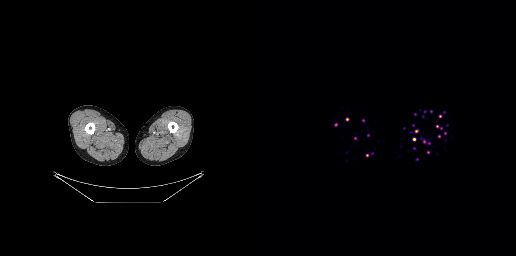
Findings: This slice has no annotated PSMA-avid lesion.
- Two-panel axial: CT | PSMA PET, 68Ga-PSMA tracer
- acquired on GE Discovery 690